modality: PSMA PET/CT | tracer: 68Ga | view: axial | deidentification: head region blacked out before release
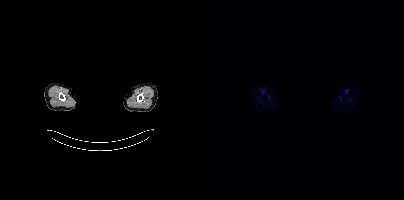
No PSMA-avid tumor lesions on this slice.